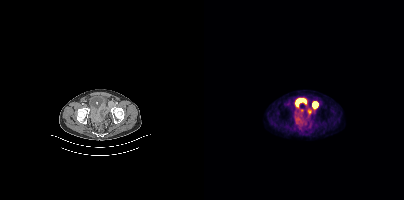
Coordinates are pixels of the whole 404×200 image, on the PET (right) panel. PSMA-avid tumor lesion bounding box (x0, y0)-(x1, y1): (313, 102)-(318, 107).